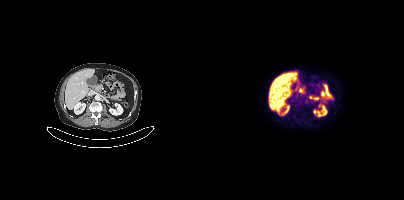
- Paired axial CT (left) and PSMA PET (right), 18F-PSMA tracer
- slice position z = -683 mm
Findings: This slice has no annotated PSMA-avid lesion.